Technique: Two-panel axial: CT | PSMA PET, 68Ga-PSMA tracer. acquired on Siemens Biograph 64-4R TruePoint. slice 104 of 195. PET matrix 168×168, 4.1 mm in-plane voxel size.
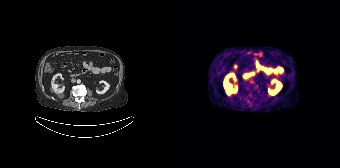
Findings: This slice has no annotated PSMA-avid lesion.